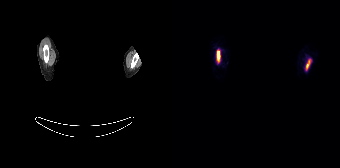
modality: PSMA PET/CT | tracer: 18F | view: axial | PET matrix: 168×168 | deidentification: head region blanked (face removed)
Coordinates are pixels of the whole 340×168 image, on the PET (right) panel. PSMA-avid tumor lesion bounding boxes (x1, y1, x2, y2): x1=217 y1=51 x2=220 y2=61 | x1=306 y1=59 x2=310 y2=69.